Technique: Left: CT. Right: PSMA PET, same axial level, 18F tracer. acquired on Siemens Biograph mCT Flow 20. slice 246 of 433.
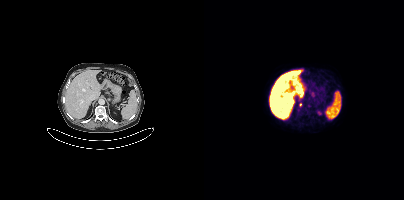
Findings: Coordinates are pixels of the whole 404×200 image, on the PET (right) panel. Small PSMA-avid foci (2 to 4 PET voxels across) near (center x, center y): (309, 105) (298, 110) (300, 104).